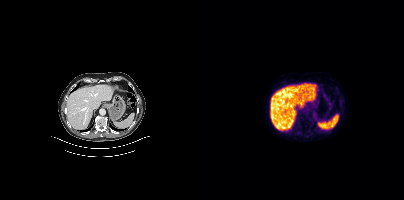
Left: CT. Right: PSMA PET, same axial level, 68Ga-PSMA tracer. Acquired on Siemens Biograph mCT Flow 20. Slice position z = -1261 mm. This slice has no annotated PSMA-avid lesion.